- Paired axial CT (left) and PSMA PET (right), [18F]PSMA-1007 tracer
- slice position z = -525 mm
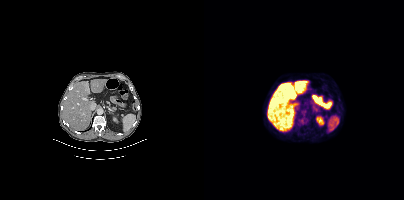
Findings: Coordinates are pixels of the whole 404×200 image, on the PET (right) panel. Small PSMA-avid focus (2 to 4 PET voxels across) near (center x, center y): (300, 120).